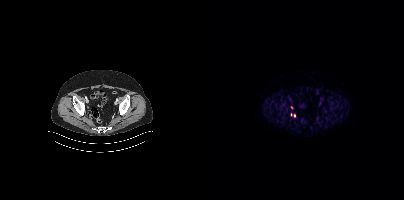
modality: PSMA PET/CT | tracer: 18F-PSMA | view: axial | PET matrix: 200×200
Coordinates are pixels of the whole 404×200 image, on the PET (right) panel. (showing 2 of 3 foci) Small PSMA-avid foci (2 to 4 PET voxels across) near (center x, center y): (294, 115); (291, 107).